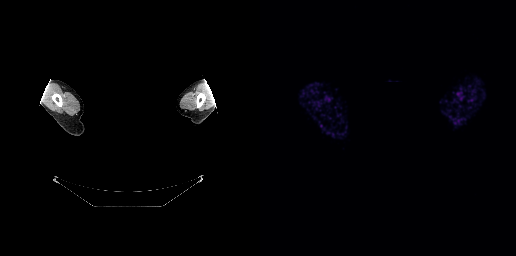
Findings: This slice has no annotated PSMA-avid lesion.
- face de-identified by blanking a block of the head
- Two-panel axial: CT | PSMA PET, 68Ga tracer
- slice 260 of 263
- PET matrix 256×256, 2.7 mm in-plane voxel size